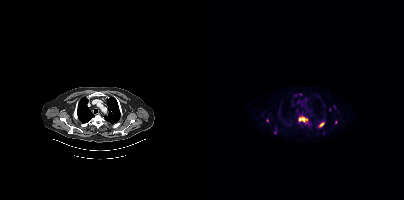
Coordinates are pixels of the whole 404×200 image, on the PET (right) panel. (showing 9 of 11 foci) PSMA-avid tumor lesion bounding boxes (x0,y0,x1,y1): [299,116,307,122], [318,122,324,126]. Small PSMA-avid foci (2 to 4 PET voxels across) near (center x, center y): (334, 106), (275, 132), (329, 109), (267, 120), (318, 95), (335, 122), (305, 98).